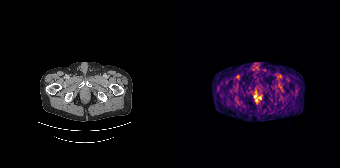
Findings: No tumor lesions annotated on this slice.
- Two-panel axial: CT | PSMA PET, 68Ga-PSMA tracer